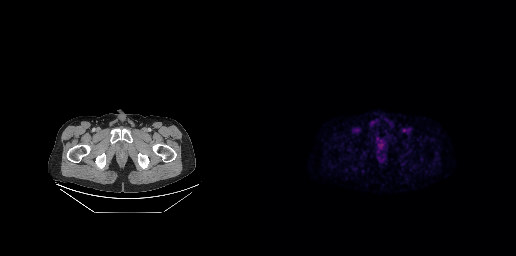
Negative for PSMA-avid disease on this slice. Paired axial CT (left) and PSMA PET (right), 18F-PSMA tracer. Acquired on GE Discovery 690. Slice position z = -727 mm.